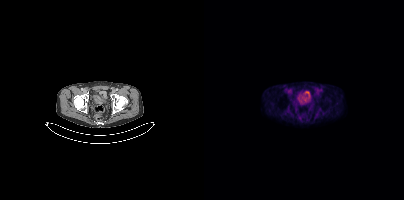
Technique: Paired axial CT (left) and PSMA PET (right), [18F]PSMA-1007 tracer. acquired on Siemens Biograph mCT Flow 20. slice 74 of 417.
Findings: No tumor lesions annotated on this slice.